modality: PSMA PET/CT | tracer: 18F | view: axial | PET matrix: 256×256
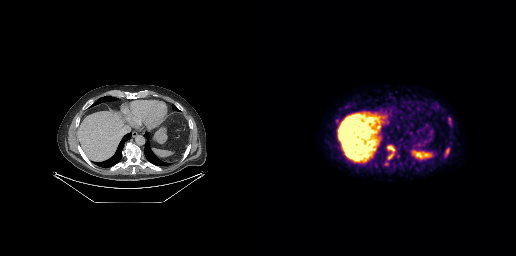
Coordinates are pixels of the whole 516×256 image, on the PET (right) panel. PSMA-avid tumor lesion bounding boxes (x0, y0)-(x1, y1): (444, 147)-(449, 157); (387, 145)-(394, 151); (448, 117)-(451, 124); (388, 154)-(393, 158). Small PSMA-avid focus (2 to 4 PET voxels across) near (center x, center y): (351, 161).